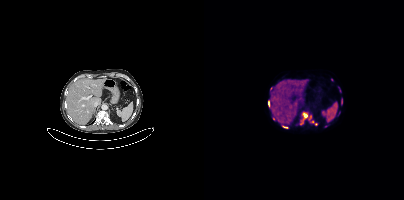
- Left: CT. Right: PSMA PET, same axial level, [18F]PSMA-1007 tracer
- slice 228 of 407
- PET matrix 200×200, 4.1 mm in-plane voxel size
Findings: Coordinates are pixels of the whole 404×200 image, on the PET (right) panel. (showing 9 of 10 foci) PSMA-avid tumor lesion bounding boxes (x0, y0)-(x1, y1): (300, 114)-(307, 125); (311, 120)-(317, 125); (341, 100)-(342, 104); (268, 101)-(269, 106); (283, 126)-(287, 128). Small PSMA-avid foci (2 to 4 PET voxels across) near (center x, center y): (271, 88); (326, 126); (310, 117); (273, 118).